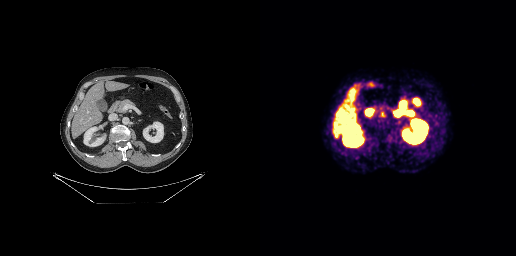
modality: PSMA PET/CT | tracer: 68Ga-PSMA | view: axial | PET matrix: 256×256
Coordinates are pixels of the whole 516×256 image, on the PET (right) panel. PSMA-avid tumor lesion bounding box (x1, y1, x2, y2): x1=381 y1=112 x2=384 y2=116.